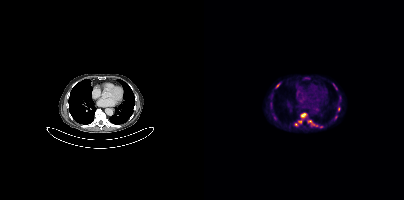
Coordinates are pixels of the whole 404×200 image, on the PET (right) panel. PSMA-avid tumor lesion bounding boxes (x1, y1, x2, y2): x1=308 y1=120 x2=316 y2=125; x1=301 y1=113 x2=305 y2=117. Small PSMA-avid foci (2 to 4 PET voxels across) near (center x, center y): (296, 124); (300, 121); (335, 116); (321, 126); (333, 84).